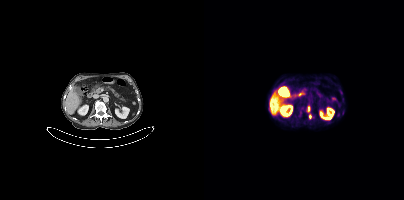
Paired axial CT (left) and PSMA PET (right), [18F]PSMA-1007 tracer. Acquired on Siemens Biograph mCT Flow 20. PET matrix 200×200, 4.1 mm in-plane voxel size.
Coordinates are pixels of the whole 404×200 image, on the PET (right) panel. PSMA-avid tumor lesion bounding boxes (partial; 1 more focus not listed):
| # | x0 | y0 | x1 | y1 |
|---|---|---|---|---|
| 1 | 308 | 106 | 309 | 111 |
Small PSMA-avid focus (2 to 4 PET voxels across) near (center x, center y): (310, 116).